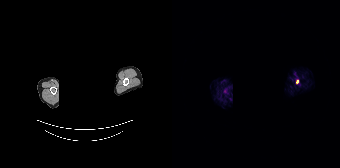
- head region blanked for anonymization (face removed)
- Left: CT. Right: PSMA PET, same axial level, [68Ga]Ga-PSMA-11 tracer
- acquired on Siemens Biograph 64-4R TruePoint
- PET matrix 168×168, 4.1 mm in-plane voxel size
Findings: Coordinates are pixels of the whole 340×168 image, on the PET (right) panel. Small PSMA-avid focus (2 to 4 PET voxels across) near (center x, center y): (297, 81).